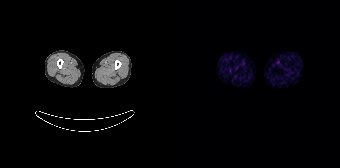
Negative for PSMA-avid disease on this slice. Paired axial CT (left) and PSMA PET (right), 68Ga tracer. Acquired on Siemens Biograph 64-4R TruePoint. Slice 14 of 195. PET matrix 168×168, 4.1 mm in-plane voxel size.